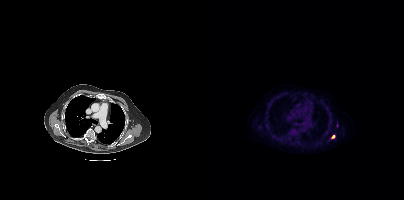
Technique: Two-panel axial: CT | PSMA PET, 18F-PSMA tracer. acquired on Siemens Biograph mCT Flow 20. PET matrix 200×200, 4.1 mm in-plane voxel size.
Findings: Coordinates are pixels of the whole 404×200 image, on the PET (right) panel. Small PSMA-avid focus (2 to 4 PET voxels across) near (center x, center y): (333, 136).